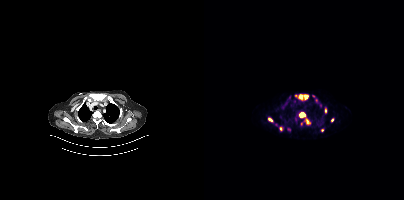
Findings: Coordinates are pixels of the whole 404×200 image, on the PET (right) panel. PSMA-avid tumor lesion bounding boxes (x1, y1, x2, y2): x1=295 y1=94 x2=308 y2=99 / x1=299 y1=112 x2=305 y2=117 / x1=304 y1=118 x2=310 y2=124 / x1=268 y1=118 x2=272 y2=121 / x1=325 y1=107 x2=326 y2=112. Small PSMA-avid foci (2 to 4 PET voxels across) near (center x, center y): (320, 105) / (332, 120) / (280, 128) / (289, 129) / (322, 130) / (301, 123).
Technique: Paired axial CT (left) and PSMA PET (right), [68Ga]Ga-PSMA-11 tracer. acquired on Siemens Biograph mCT Flow 20. slice position z = 890 mm.